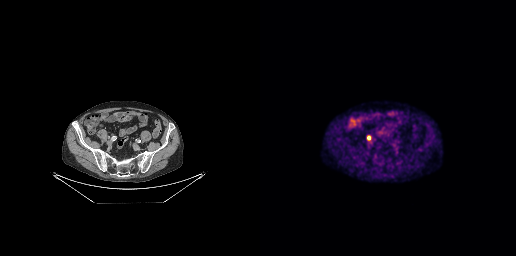
Findings: Coordinates are pixels of the whole 516×256 image, on the PET (right) panel. PSMA-avid tumor lesion bounding box (x0, y0)-(x1, y1): (367, 136)-(370, 140).
- Left: CT. Right: PSMA PET, same axial level, [18F]PSMA-1007 tracer
- acquired on GE Discovery 690
- slice 82 of 263